Left: CT. Right: PSMA PET, same axial level, 68Ga tracer.
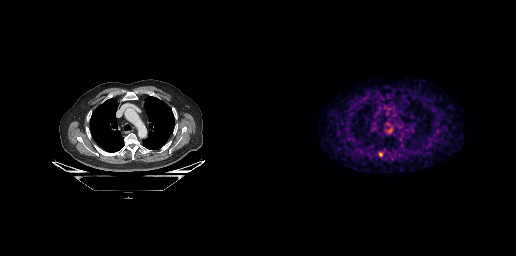
Coordinates are pixels of the whole 516×256 image, on the PET (right) panel. PSMA-avid tumor lesion bounding boxes:
| # | x0 | y0 | x1 | y1 |
|---|---|---|---|---|
| 1 | 378 | 152 | 382 | 156 |